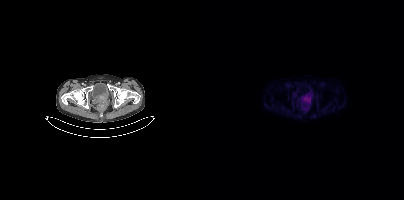
Findings: Coordinates are pixels of the whole 404×200 image, on the PET (right) panel. PSMA-avid tumor lesion bounding box (x1, y1, x2, y2): x1=301 y1=96 x2=311 y2=102. Small PSMA-avid focus (2 to 4 PET voxels across) near (center x, center y): (307, 108).
Technique: Two-panel axial: CT | PSMA PET, 18F tracer. slice 63 of 427.